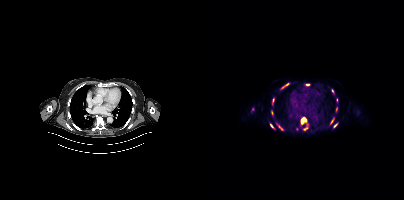
Coordinates are pixels of the whole 404×200 image, on the PET (right) panel. PSMA-avid tumor lesion bounding boxes (partial; 2 more foci not listed):
| # | x0 | y0 | x1 | y1 |
|---|---|---|---|---|
| 1 | 301 | 117 | 306 | 124 |
| 2 | 281 | 83 | 289 | 88 |
| 3 | 278 | 125 | 283 | 130 |
| 4 | 330 | 118 | 334 | 124 |
| 5 | 270 | 123 | 274 | 128 |
| 6 | 334 | 123 | 337 | 127 |
| 7 | 336 | 107 | 337 | 111 |
| 8 | 272 | 111 | 273 | 115 |
Small PSMA-avid foci (2 to 4 PET voxels across) near (center x, center y): (307, 84); (332, 90); (305, 128); (273, 100); (336, 100); (252, 108).
Left: CT. Right: PSMA PET, same axial level, 18F tracer. Slice 245 of 401. PET matrix 200×200, 4.1 mm in-plane voxel size.